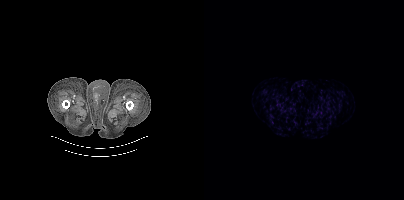
{"modality":"PSMA PET/CT","view":"axial","tracer":"18F-PSMA","image_size":[404,200],"boxes_on":"pet_panel","coord_format":"x0,y0,x1,y1","psma_avid_lesions":false}